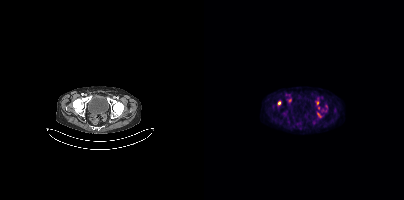
modality: PSMA PET/CT | tracer: 18F | view: axial
Coordinates are pixels of the whole 404×200 image, on the PET (right) panel. (showing 3 of 4 foci) Small PSMA-avid foci (2 to 4 PET voxels across) near (center x, center y): (279, 102); (317, 103); (319, 114).